- Paired axial CT (left) and PSMA PET (right), [18F]PSMA-1007 tracer
- PET matrix 200×200, 4.1 mm in-plane voxel size
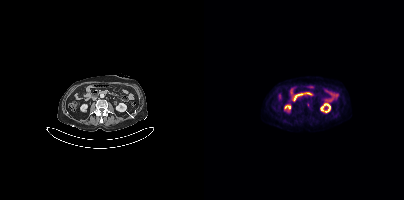
Findings: Only PSMA-avid lesion pieces thinner than 2 PET voxels on this slice (not listed).